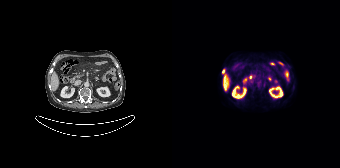
Coordinates are pixels of the whole 340×168 image, on the PET (right) panel. PSMA-avid tumor lesion bounding box (x0, y0)-(x1, y1): (222, 69)-(225, 74).